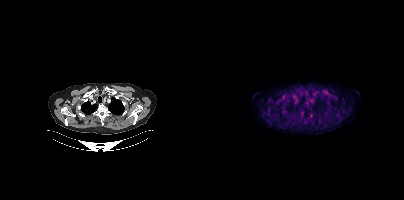
Only PSMA-avid lesion pieces thinner than 2 PET voxels on this slice (not listed).